Two-panel axial: CT | PSMA PET, 18F-PSMA tracer.
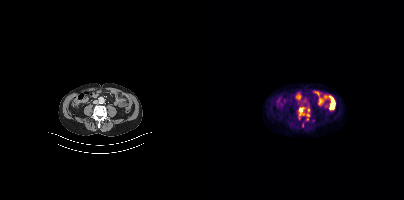
Coordinates are pixels of the whole 404×200 image, on the PET (right) panel. (showing 3 of 6 foci) PSMA-avid tumor lesion bounding box (x0, y0)-(x1, y1): (299, 107)-(303, 115). Small PSMA-avid foci (2 to 4 PET voxels across) near (center x, center y): (308, 110) | (308, 114).